Technique: Two-panel axial: CT | PSMA PET, 18F-PSMA tracer. acquired on Siemens Biograph mCT Flow 20. PET matrix 200×200, 4.1 mm in-plane voxel size.
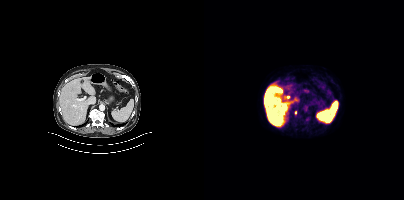
Findings: Coordinates are pixels of the whole 404×200 image, on the PET (right) panel. Small PSMA-avid focus (2 to 4 PET voxels across) near (center x, center y): (295, 112).